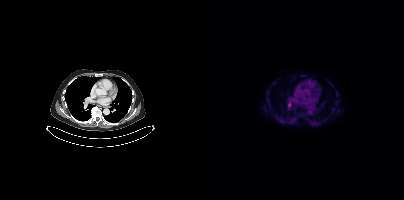
Coordinates are pixels of the whole 404×200 image, on the PET (right) panel. PSMA-avid tumor lesion bounding boxes:
| # | x0 | y0 | x1 | y1 |
|---|---|---|---|---|
| 1 | 288 | 102 | 290 | 106 |
Left: CT. Right: PSMA PET, same axial level, 18F tracer. Acquired on Siemens Biograph mCT Flow 20.